- Two-panel axial: CT | PSMA PET, 18F-PSMA tracer
- slice 139 of 381
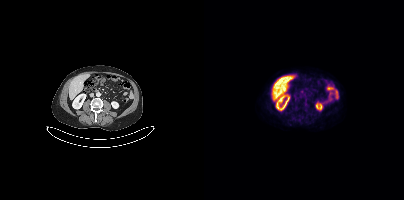
Findings: Negative for PSMA-avid disease on this slice.